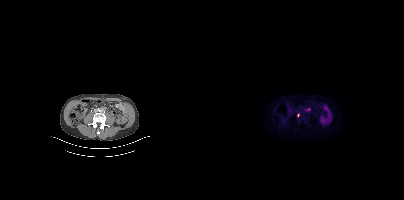
modality: PSMA PET/CT | tracer: 18F-PSMA | view: axial | PET matrix: 200×200
Coordinates are pixels of the whole 404×200 image, on the PET (right) panel. (showing 1 of 2 foci) PSMA-avid tumor lesion bounding box (x0, y0)-(x1, y1): (305, 108)-(310, 111).